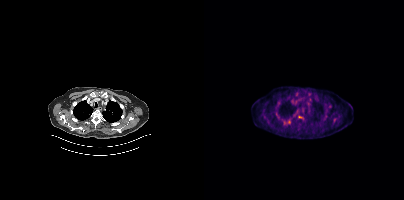
Paired axial CT (left) and PSMA PET (right), 18F-PSMA tracer.
Coordinates are pixels of the whole 404×200 image, on the PET (right) panel. PSMA-avid tumor lesion bounding boxes:
| # | x0 | y0 | x1 | y1 |
|---|---|---|---|---|
| 1 | 298 | 116 | 302 | 118 |
Small PSMA-avid foci (2 to 4 PET voxels across) near (center x, center y): (289, 121); (284, 122); (329, 106).